- Paired axial CT (left) and PSMA PET (right), 18F-PSMA tracer
- acquired on Siemens Biograph mCT Flow 20
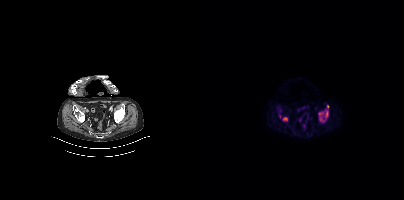
Findings: Coordinates are pixels of the whole 404×200 image, on the PET (right) panel. (showing 3 of 4 foci) PSMA-avid tumor lesion bounding boxes (x1, y1, x2, y2): x1=318 y1=105 x2=328 y2=122 | x1=282 y1=117 x2=287 y2=121. Small PSMA-avid focus (2 to 4 PET voxels across) near (center x, center y): (279, 116).